- Paired axial CT (left) and PSMA PET (right), 68Ga tracer
- PET matrix 168×168, 4.1 mm in-plane voxel size
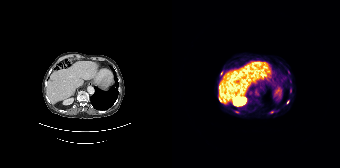
Findings: Coordinates are pixels of the whole 340×168 image, on the PET (right) panel. (showing 6 of 7 foci) Small PSMA-avid foci (2 to 4 PET voxels across) near (center x, center y): (220, 100) / (271, 112) / (290, 81) / (250, 93) / (287, 102) / (221, 73).